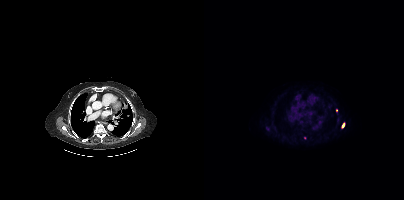
{"modality":"PSMA PET/CT","view":"axial","tracer":"[18F]PSMA-1007","image_size":[404,200],"boxes_on":"pet_panel","coord_format":"x0,y0,x1,y1","partial":true,"lesion_bboxes":[[342,123,344,127]]}